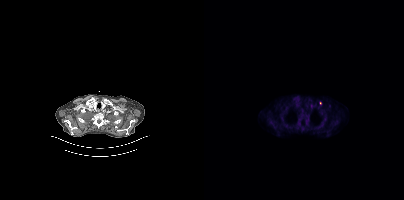
{"image_size":[404,200],"boxes_on":"pet_panel","coord_format":"x0,y0,x1,y1","partial":true,"lesion_bboxes":[],"small_foci_centers":[[320,103]],"modality":"PSMA PET/CT","view":"axial","tracer":"18F"}